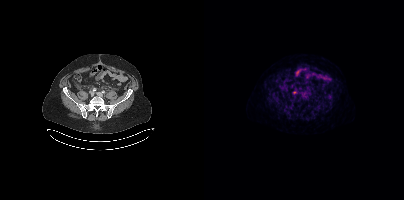
Findings: Coordinates are pixels of the whole 404×200 image, on the PET (right) panel. (showing 1 of 2 foci) PSMA-avid tumor lesion bounding box (x0, y0)-(x1, y1): (302, 96)-(307, 100).
Technique: Left: CT. Right: PSMA PET, same axial level, 18F tracer. PET matrix 200×200, 4.1 mm in-plane voxel size.